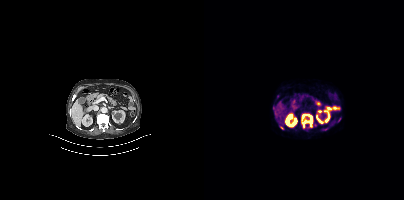
{"modality":"PSMA PET/CT","view":"axial","tracer":"[68Ga]Ga-PSMA-11","image_size":[404,200],"boxes_on":"pet_panel","coord_format":"x0,y0,x1,y1","lesion_bboxes":[[301,114,315,127]],"small_foci_centers":[[274,107],[324,129],[281,127],[339,119],[277,96]]}